- Left: CT. Right: PSMA PET, same axial level, 18F-PSMA tracer
- slice position z = -324 mm
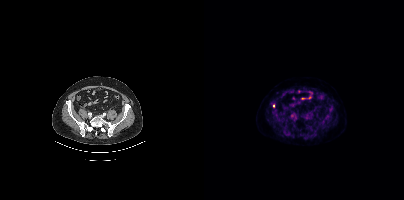
Findings: Only PSMA-avid lesion pieces thinner than 2 PET voxels on this slice (not listed).